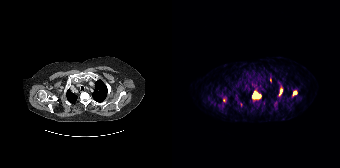
Two-panel axial: CT | PSMA PET, 68Ga tracer. Acquired on Siemens Biograph 64-4R TruePoint. Slice 163 of 195. PET matrix 168×168, 4.1 mm in-plane voxel size. Coordinates are pixels of the whole 340×168 image, on the PET (right) panel. PSMA-avid tumor lesion bounding boxes (x0,y0,x1,y1): [252,90,261,99]; [279,87,282,95]; [292,90,297,95]. Small PSMA-avid foci (2 to 4 PET voxels across) near (center x, center y): (223, 100); (270, 79).